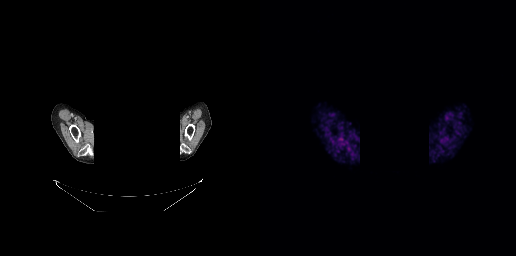
{"modality":"PSMA PET/CT","view":"axial","tracer":"[68Ga]Ga-PSMA-11","image_size":[516,256],"boxes_on":"pet_panel","coord_format":"x0,y0,x1,y1","redaction":"head region blacked out before release","psma_avid_lesions":false}